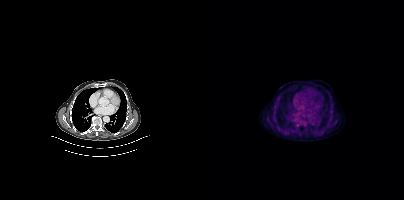
Findings: Only PSMA-avid lesion pieces thinner than 2 PET voxels on this slice (not listed).
- Two-panel axial: CT | PSMA PET, [18F]PSMA-1007 tracer
- PET matrix 200×200, 4.1 mm in-plane voxel size